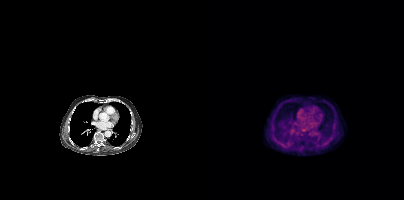
Findings: No tumor lesions annotated on this slice.
Technique: Left: CT. Right: PSMA PET, same axial level, 18F tracer. acquired on Siemens Biograph mCT Flow 20.